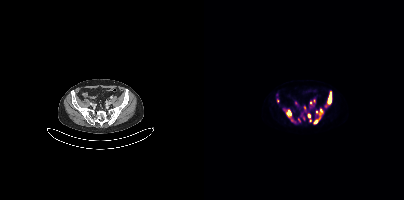
Coordinates are pixels of the whole 404×200 image, on the PET (right) panel. (showing 11 of 13 foci) PSMA-avid tumor lesion bounding boxes (x0, y0)-(x1, y1): (286, 110)-(295, 122) / (325, 94)-(331, 107) / (319, 108)-(323, 118) / (307, 114)-(311, 121) / (310, 99)-(315, 104) / (298, 118)-(300, 122). Small PSMA-avid foci (2 to 4 PET voxels across) near (center x, center y): (315, 121) / (304, 107) / (316, 112) / (303, 118) / (295, 102).
modality: PSMA PET/CT | tracer: 18F | view: axial